modality: PSMA PET/CT | tracer: [18F]PSMA-1007 | view: axial
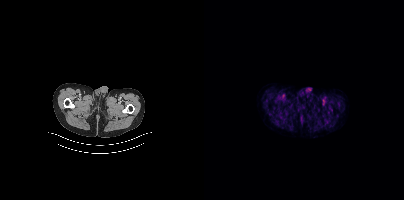
No tumor lesions annotated on this slice.